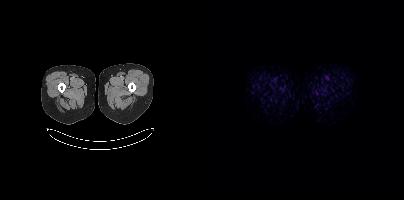
Negative for PSMA-avid disease on this slice.